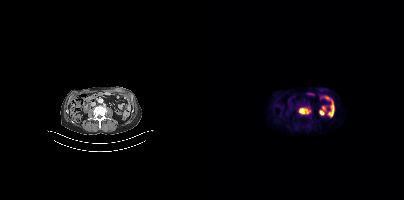
modality: PSMA PET/CT | tracer: [18F]PSMA-1007 | view: axial | PET matrix: 200×200
Coordinates are pixels of the whole 404×200 image, on the PET (right) panel. PSMA-avid tumor lesion bounding box (x0, y0)-(x1, y1): (298, 108)-(310, 114).